modality: PSMA PET/CT | tracer: 18F-PSMA | view: axial
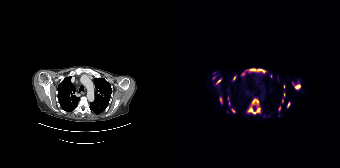
Coordinates are pixels of the whole 340×168 image, on the PET (right) panel. (showing 12 of 16 foci) PSMA-avid tumor lesion bounding boxes (x0,y0,x1,y1): [247,98,260,114], [241,68,266,75], [293,83,300,89], [216,79,221,84], [220,97,222,103], [287,102,289,107]. Small PSMA-avid foci (2 to 4 PET voxels across) near (center x, center y): (232, 110), (234, 77), (282, 100), (284, 94), (279, 108), (213, 77).